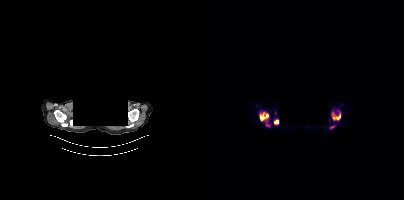
Coordinates are pixels of the whole 404×200 image, on the PET (right) panel. PSMA-avid tumor lesion bounding boxes (x0, y0)-(x1, y1): (332, 110)-(340, 120); (260, 112)-(268, 120); (266, 121)-(270, 126); (274, 120)-(278, 123); (330, 125)-(335, 128).
redaction: face masked with black rectangle | modality: PSMA PET/CT | tracer: 68Ga | view: axial